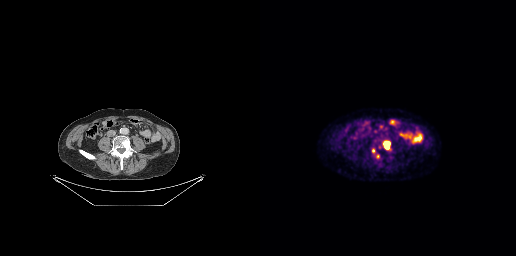
Coordinates are pixels of the whole 516×256 image, on the PET (right) panel. PSMA-avid tumor lesion bounding boxes (x1, y1, x2, y2): x1=383 y1=141 x2=391 y2=150 / x1=372 y1=148 x2=375 y2=153 / x1=373 y1=141 x2=378 y2=144. Small PSMA-avid focus (2 to 4 PET voxels across) near (center x, center y): (377, 156).